modality: PSMA PET/CT | tracer: [18F]PSMA-1007 | view: axial
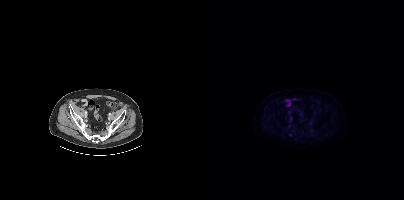
Negative for PSMA-avid disease on this slice.